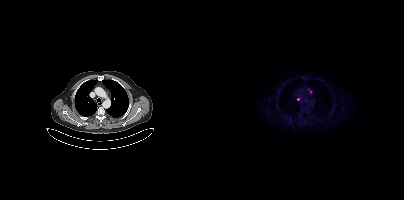
{"modality":"PSMA PET/CT","view":"axial","tracer":"18F-PSMA","image_size":[404,200],"boxes_on":"pet_panel","coord_format":"x0,y0,x1,y1","partial":true,"lesion_bboxes":[],"small_foci_centers":[[310,92],[298,99]]}